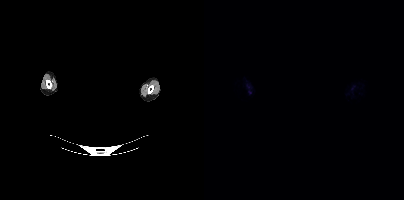
Paired axial CT (left) and PSMA PET (right), 18F tracer. Slice 414 of 423. PET matrix 200×200, 4.1 mm in-plane voxel size. An anonymization step blacked out a rectangle over the head in this scan. This slice has no annotated PSMA-avid lesion.